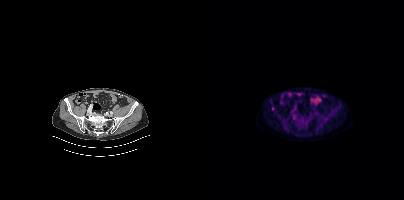
Findings: Coordinates are pixels of the whole 404×200 image, on the PET (right) panel. Small PSMA-avid focus (2 to 4 PET voxels across) near (center x, center y): (272, 108).
Technique: Two-panel axial: CT | PSMA PET, 18F tracer. PET matrix 200×200, 4.1 mm in-plane voxel size.